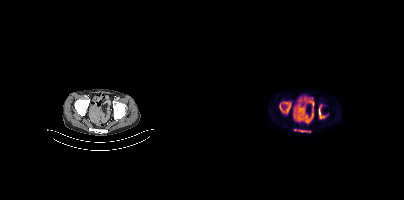
Findings: Coordinates are pixels of the whole 404×200 image, on the PET (right) panel. PSMA-avid tumor lesion bounding boxes (x0, y0)-(x1, y1): (279, 102)-(291, 114) | (294, 129)-(310, 132) | (319, 108)-(324, 118). Small PSMA-avid focus (2 to 4 PET voxels across) near (center x, center y): (321, 105).
Technique: Left: CT. Right: PSMA PET, same axial level, 18F tracer. acquired on Siemens Biograph mCT Flow 20.